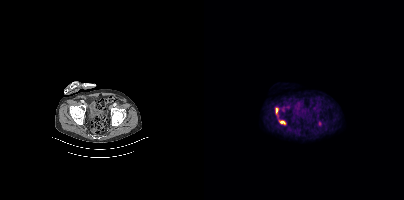
Coordinates are pixels of the whole 404×200 image, on the PET (right) panel. PSMA-avid tumor lesion bounding boxes (x1, y1, x2, y2): x1=278 y1=120 x2=286 y2=124 / x1=275 y1=108 x2=278 y2=116 / x1=318 y1=121 x2=321 y2=125. Left: CT. Right: PSMA PET, same axial level, [18F]PSMA-1007 tracer. PET matrix 200×200, 4.1 mm in-plane voxel size.